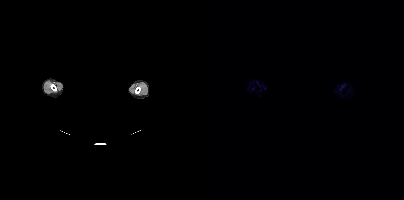
Negative for PSMA-avid disease on this slice.
Any black rectangle over the head is a privacy mask, not anatomy.